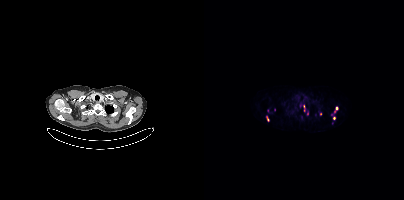
Paired axial CT (left) and PSMA PET (right), 68Ga tracer. Acquired on Siemens Biograph mCT Flow 20. Slice 342 of 411. Coordinates are pixels of the whole 404×200 image, on the PET (right) panel. (showing 5 of 10 foci) Small PSMA-avid foci (2 to 4 PET voxels across) near (center x, center y): (336, 108); (267, 110); (320, 114); (307, 113); (334, 111).